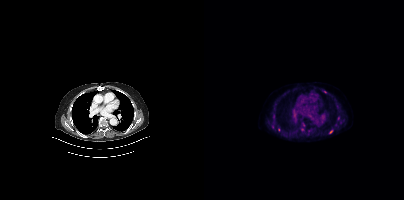
- Paired axial CT (left) and PSMA PET (right), [18F]PSMA-1007 tracer
- acquired on Siemens Biograph mCT Flow 20
- slice 276 of 407
Findings: Coordinates are pixels of the whole 404×200 image, on the PET (right) panel. (showing 5 of 8 foci) Small PSMA-avid foci (2 to 4 PET voxels across) near (center x, center y): (302, 129) | (330, 131) | (324, 92) | (272, 126) | (273, 116).